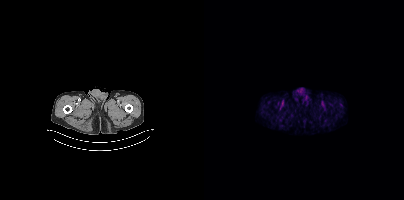
{"image_size":[404,200],"boxes_on":"pet_panel","coord_format":"x0,y0,x1,y1","psma_avid_lesions":false,"modality":"PSMA PET/CT","view":"axial","tracer":"18F-PSMA"}